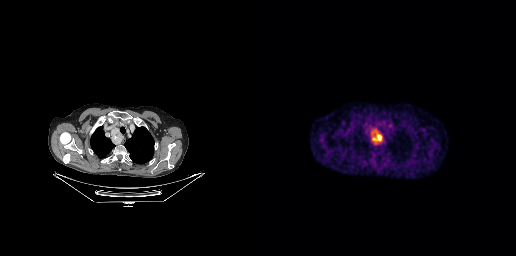
{"modality":"PSMA PET/CT","view":"axial","tracer":"18F","image_size":[516,256],"boxes_on":"pet_panel","coord_format":"x0,y0,x1,y1","lesion_bboxes":[[370,128,383,144]]}